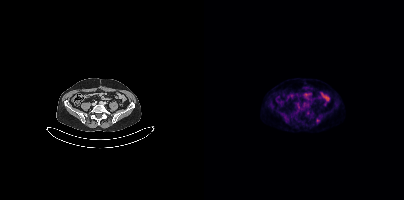
{"modality":"PSMA PET/CT","view":"axial","tracer":"18F-PSMA","image_size":[404,200],"boxes_on":"pet_panel","coord_format":"x0,y0,x1,y1","lesion_bboxes":[],"small_foci_centers":[[317,120]]}